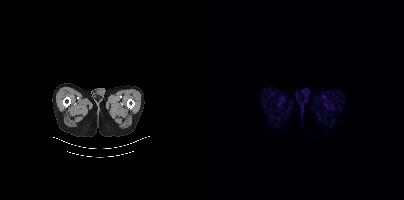
modality: PSMA PET/CT | tracer: 18F | view: axial
No tumor lesions annotated on this slice.